modality: PSMA PET/CT | tracer: 18F | view: axial
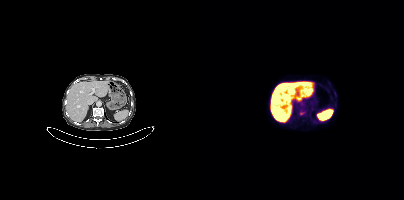
Coordinates are pixels of the whole 404×200 image, on the PET (right) panel. Small PSMA-avid focus (2 to 4 PET voxels across) near (center x, center y): (301, 113).